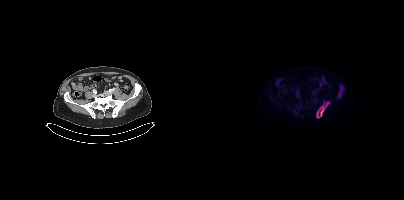
Coordinates are pixels of the whole 404×200 image, on the PET (right) panel. PSMA-avid tumor lesion bounding boxes (x0,y0,x1,y1): [316,102,329,118], [338,88,341,96].